modality: PSMA PET/CT | tracer: 18F-PSMA | view: axial | PET matrix: 200×200
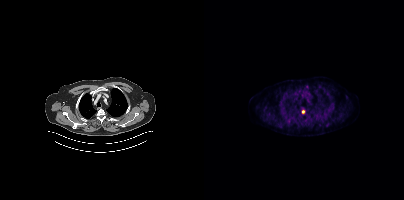
Coordinates are pixels of the whole 404×200 image, on the PET (right) panel. Small PSMA-avid focus (2 to 4 PET voxels across) near (center x, center y): (303, 111).